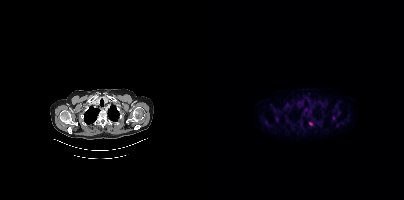
{"modality":"PSMA PET/CT","view":"axial","tracer":"[18F]PSMA-1007","image_size":[404,200],"boxes_on":"pet_panel","coord_format":"x0,y0,x1,y1","lesion_bboxes":[],"small_foci_centers":[[310,123]]}